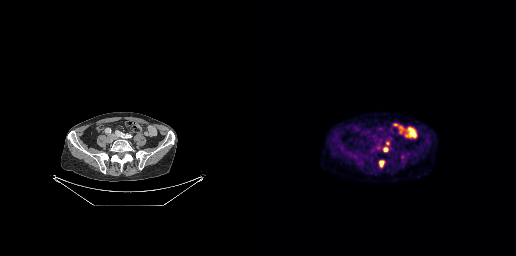
- Two-panel axial: CT | PSMA PET, [18F]PSMA-1007 tracer
- acquired on GE Discovery 690
- slice position z = -679 mm
- PET matrix 256×256, 2.7 mm in-plane voxel size
Findings: Coordinates are pixels of the whole 516×256 image, on the PET (right) panel. PSMA-avid tumor lesion bounding boxes (x0,y0,x1,y1): [379,160,384,166]; [400,154,404,159]; [383,147,387,151]. Small PSMA-avid focus (2 to 4 PET voxels across) near (center x, center y): (387, 143).